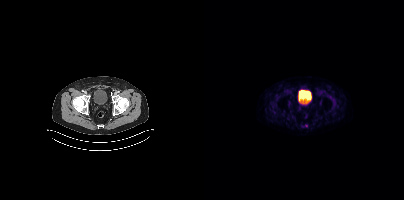
Only PSMA-avid lesion pieces thinner than 2 PET voxels on this slice (not listed).